modality: PSMA PET/CT | tracer: [18F]PSMA-1007 | view: axial
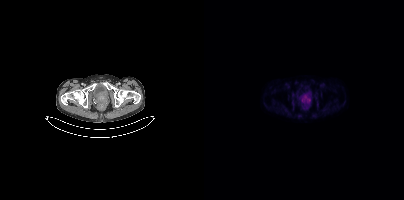
Coordinates are pixels of the whole 404×200 image, on the PET (right) panel. PSMA-avid tumor lesion bounding box (x0, y0)-(x1, y1): (301, 95)-(310, 102).